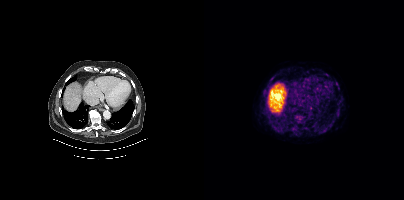
Coordinates are pixels of the whole 404×200 image, on the PET (right) panel. (showing 2 of 3 foci) Small PSMA-avid foci (2 to 4 PET voxels across) near (center x, center y): (299, 118) | (336, 82). Paired axial CT (left) and PSMA PET (right), 18F-PSMA tracer. Slice 283 of 454. PET matrix 200×200, 4.1 mm in-plane voxel size.